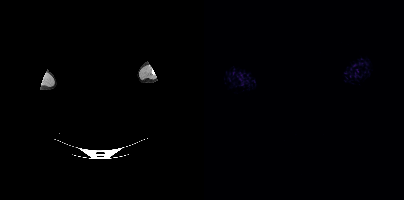
Left: CT. Right: PSMA PET, same axial level, 18F tracer. Acquired on Siemens Biograph mCT Flow 20. PET matrix 200×200, 4.1 mm in-plane voxel size. A rectangle over the head was blacked out to remove identifiable facial features. No tumor lesions annotated on this slice.